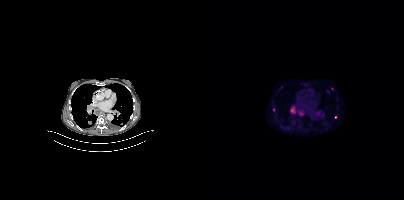
Coordinates are pixels of the whole 404×200 image, on the PET (right) panel. (showing 7 of 9 foci) PSMA-avid tumor lesion bounding boxes (x0, y0)-(x1, y1): (290, 106)-(295, 113); (298, 110)-(304, 115); (315, 111)-(320, 115). Small PSMA-avid foci (2 to 4 PET voxels across) near (center x, center y): (281, 87); (327, 91); (335, 116); (293, 122).